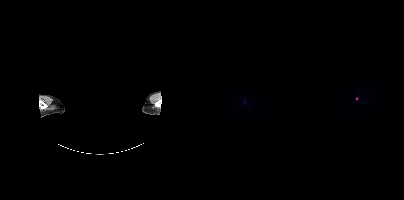
Head region blanked for anonymization (face removed). Left: CT. Right: PSMA PET, same axial level, 18F-PSMA tracer. Slice position z = -965 mm. PET matrix 200×200, 4.1 mm in-plane voxel size. Coordinates are pixels of the whole 404×200 image, on the PET (right) panel. PSMA-avid tumor lesion bounding box (x1, y1, x2, y2): x1=243 y1=100 x2=245 y2=104. Small PSMA-avid focus (2 to 4 PET voxels across) near (center x, center y): (357, 98).